Two-panel axial: CT | PSMA PET, 18F tracer. Acquired on Siemens Biograph 64-4R TruePoint.
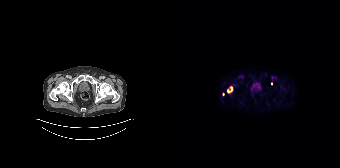
Coordinates are pixels of the whole 340×168 image, on the PET (right) panel. PSMA-avid tumor lesion bounding box (x0, y0)-(x1, y1): (227, 86)-(232, 93). Small PSMA-avid foci (2 to 4 PET voxels across) near (center x, center y): (271, 83); (223, 94).